Paired axial CT (left) and PSMA PET (right), 18F tracer. Slice position z = -1334 mm.
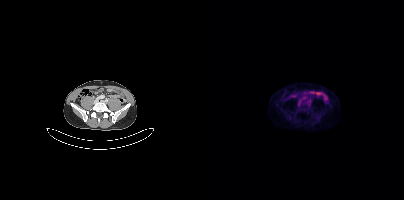
Only PSMA-avid lesion pieces thinner than 2 PET voxels on this slice (not listed).